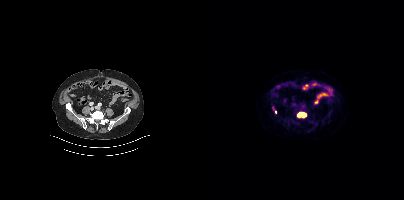
{"modality":"PSMA PET/CT","view":"axial","tracer":"18F","image_size":[404,200],"boxes_on":"pet_panel","coord_format":"x0,y0,x1,y1","lesion_bboxes":[[297,112,306,117],[273,107,276,113]]}